Technique: Two-panel axial: CT | PSMA PET, 18F tracer. slice 51 of 409. PET matrix 200×200, 4.1 mm in-plane voxel size.
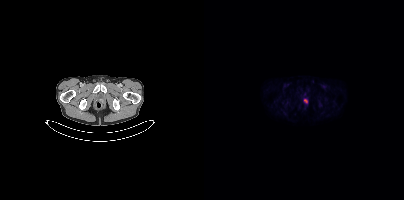
Findings: Coordinates are pixels of the whole 404×200 image, on the PET (right) panel. Small PSMA-avid focus (2 to 4 PET voxels across) near (center x, center y): (305, 100).